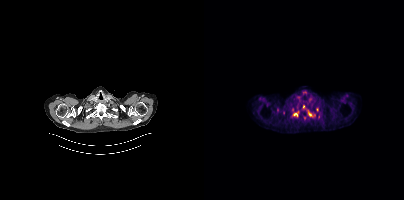
{"modality":"PSMA PET/CT","view":"axial","tracer":"18F","image_size":[404,200],"boxes_on":"pet_panel","coord_format":"x0,y0,x1,y1","partial":true,"lesion_bboxes":[[293,112,298,116],[308,112,311,116]],"small_foci_centers":[[303,106]]}